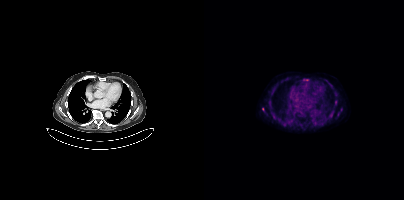
Coordinates are pixels of the whole 404×200 image, on the PET (right) panel. (showing 4 of 6 foci) Small PSMA-avid foci (2 to 4 PET voxels across) near (center x, center y): (274, 117) | (307, 79) | (262, 109) | (269, 101).
modality: PSMA PET/CT | tracer: 18F-PSMA | view: axial